Left: CT. Right: PSMA PET, same axial level, 18F tracer. Acquired on Siemens Biograph mCT Flow 20.
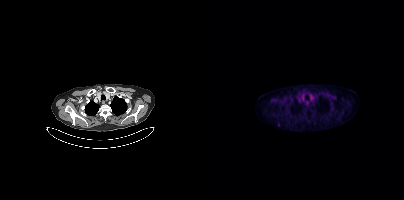
Coordinates are pixels of the whole 404×200 image, on the PET (right) panel. Small PSMA-avid focus (2 to 4 PET voxels across) near (center x, center y): (278, 124).